modality: PSMA PET/CT | tracer: [18F]PSMA-1007 | view: axial
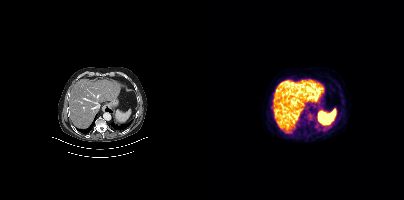
Negative for PSMA-avid disease on this slice.